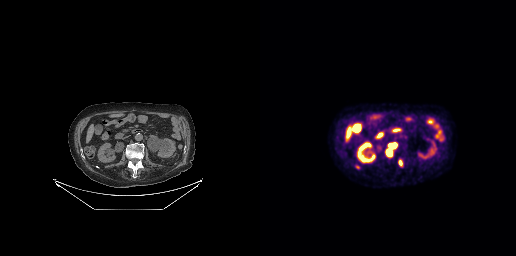
{"image_size":[516,256],"boxes_on":"pet_panel","coord_format":"x0,y0,x1,y1","lesion_bboxes":[[385,142,397,157],[398,159,403,166]],"small_foci_centers":[[357,167]],"modality":"PSMA PET/CT","view":"axial","tracer":"[18F]PSMA-1007"}